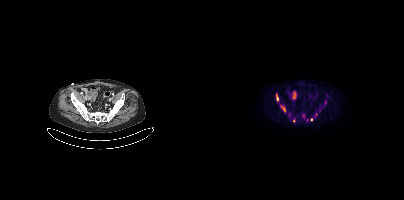
{"modality":"PSMA PET/CT","view":"axial","tracer":"18F-PSMA","image_size":[404,200],"boxes_on":"pet_panel","coord_format":"x0,y0,x1,y1","partial":true,"lesion_bboxes":[[276,94,278,100]],"small_foci_centers":[[284,109],[311,119],[293,120]]}